Paired axial CT (left) and PSMA PET (right), 18F-PSMA tracer. Acquired on Siemens Biograph mCT Flow 20. Slice 114 of 462. PET matrix 200×200, 4.1 mm in-plane voxel size.
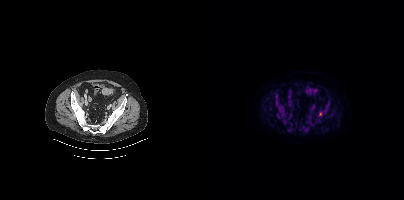
Coordinates are pixels of the whole 404×200 image, on the PET (right) panel. Small PSMA-avid focus (2 to 4 PET voxels across) near (center x, center y): (320, 113).